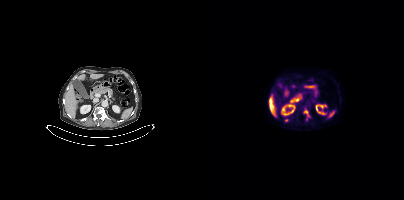
Coordinates are pixels of the whole 404×200 image, on the PET (right) panel. PSMA-avid tumor lesion bounding box (x0, y0)-(x1, y1): (304, 110)-(311, 120). Small PSMA-avid focus (2 to 4 PET voxels across) near (center x, center y): (286, 120).